modality: PSMA PET/CT | tracer: [18F]PSMA-1007 | view: axial
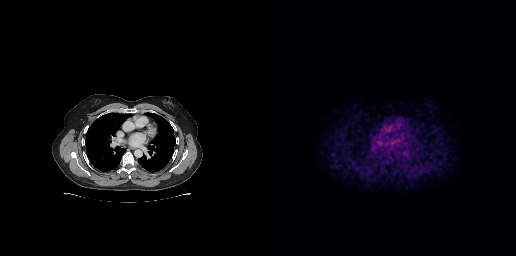
Negative for PSMA-avid disease on this slice.